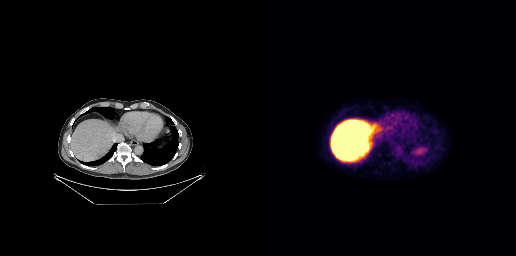
- Two-panel axial: CT | PSMA PET, [18F]PSMA-1007 tracer
- acquired on GE Discovery 690
- slice position z = -323 mm
Findings: Negative for PSMA-avid disease on this slice.